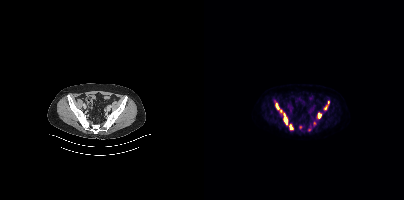
Findings: Coordinates are pixels of the whole 404×200 image, on the PET (right) panel. PSMA-avid tumor lesion bounding boxes (x0,y0,x1,y1): [283,113,287,124], [275,103,282,112], [289,124,293,129], [318,113,321,118]. Small PSMA-avid foci (2 to 4 PET voxels across) near (center x, center y): (325, 108), (328, 102).
Technique: Two-panel axial: CT | PSMA PET, [18F]PSMA-1007 tracer.